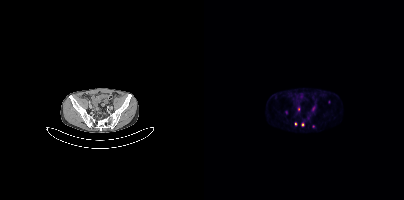
Findings: Coordinates are pixels of the whole 404×200 image, on the PET (right) panel. Small PSMA-avid foci (2 to 4 PET voxels across) near (center x, center y): (302, 124) / (313, 107) / (298, 109) / (295, 123).
- Two-panel axial: CT | PSMA PET, [68Ga]Ga-PSMA-11 tracer